Left: CT. Right: PSMA PET, same axial level, 68Ga-PSMA tracer. Acquired on Siemens Biograph mCT Flow 20.
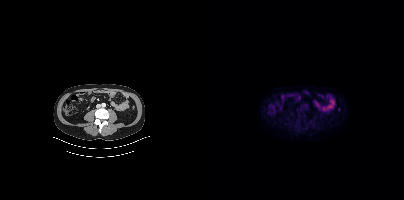
Negative for PSMA-avid disease on this slice.